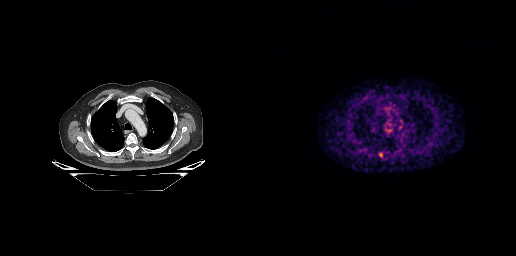
Coordinates are pixels of the whole 516×256 image, on the PET (right) panel. PSMA-avid tumor lesion bounding box (x0, y0)-(x1, y1): (379, 152)-(382, 157). Paired axial CT (left) and PSMA PET (right), [68Ga]Ga-PSMA-11 tracer. Slice position z = -446 mm. PET matrix 256×256, 2.7 mm in-plane voxel size.